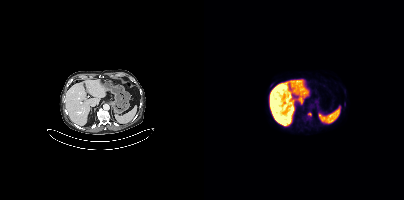
Coordinates are pixels of the whole 404×200 image, on the PET (right) panel. Small PSMA-avid foci (2 to 4 PET voxels across) near (center x, center y): (309, 113) | (271, 85).